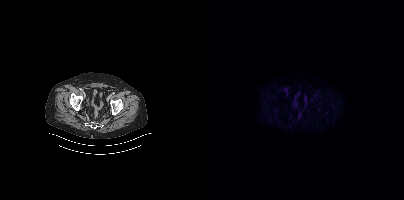
Technique: Two-panel axial: CT | PSMA PET, 18F-PSMA tracer. acquired on Siemens Biograph mCT Flow 20. slice position z = -782 mm. PET matrix 200×200, 4.1 mm in-plane voxel size.
Findings: No PSMA-avid tumor lesions on this slice.